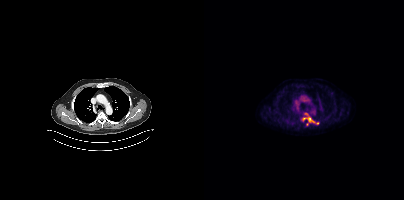
{"modality":"PSMA PET/CT","view":"axial","tracer":"18F","image_size":[404,200],"boxes_on":"pet_panel","coord_format":"x0,y0,x1,y1","partial":true,"lesion_bboxes":[[309,118,318,124]],"small_foci_centers":[[306,114],[303,118]]}